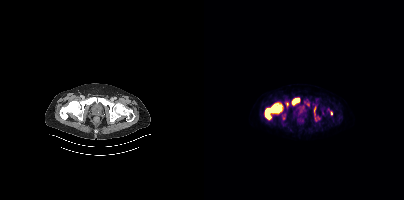
{"modality":"PSMA PET/CT","view":"axial","tracer":"18F-PSMA","image_size":[404,200],"boxes_on":"pet_panel","coord_format":"x0,y0,x1,y1","partial":true,"lesion_bboxes":[[265,104,281,119],[292,98,299,104]],"small_foci_centers":[[331,113]]}